Left: CT. Right: PSMA PET, same axial level, 18F tracer. Slice position z = -722 mm. Head region blanked for anonymization (face removed).
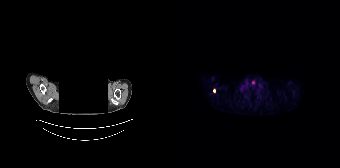
Coordinates are pixels of the whole 340×168 image, on the PET (right) panel. Small PSMA-avid focus (2 to 4 PET voxels across) near (center x, center y): (214, 90).